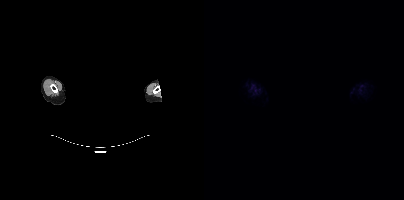
- Left: CT. Right: PSMA PET, same axial level, 18F-PSMA tracer
- slice 391 of 401
- head region blanked for anonymization (face removed)
Findings: This slice has no annotated PSMA-avid lesion.